- Paired axial CT (left) and PSMA PET (right), [18F]PSMA-1007 tracer
- slice 131 of 373
- PET matrix 200×200, 4.1 mm in-plane voxel size
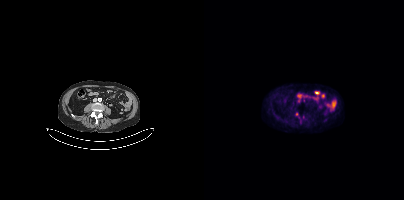
Findings: Coordinates are pixels of the whole 404×200 image, on the PET (right) panel. Small PSMA-avid focus (2 to 4 PET voxels across) near (center x, center y): (296, 113).